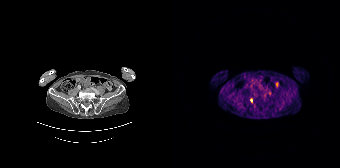
Coordinates are pixels of the whole 340×168 image, on the PET (right) panel. Small PSMA-avid focus (2 to 4 PET voxels across) near (center x, center y): (251, 100). Two-panel axial: CT | PSMA PET, 68Ga-PSMA tracer.